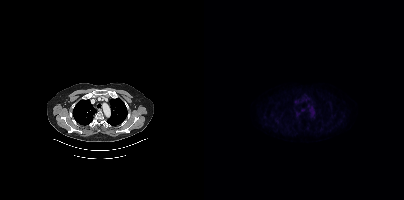
Paired axial CT (left) and PSMA PET (right), [18F]PSMA-1007 tracer. Acquired on Siemens Biograph mCT Flow 20. Slice position z = -480 mm. PET matrix 200×200, 4.1 mm in-plane voxel size. No tumor lesions annotated on this slice.